- Left: CT. Right: PSMA PET, same axial level, 68Ga-PSMA tracer
- slice position z = -400 mm
- PET matrix 168×168, 4.1 mm in-plane voxel size
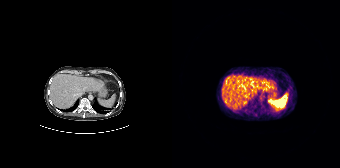
Findings: Negative for PSMA-avid disease on this slice.